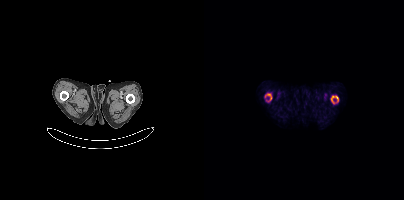
Coordinates are pixels of the whole 404×200 image, on the PET (right) panel. PSMA-avid tumor lesion bounding boxes:
| # | x0 | y0 | x1 | y1 |
|---|---|---|---|---|
| 1 | 331 | 96 | 338 | 103 |
| 2 | 265 | 93 | 271 | 100 |
Two-panel axial: CT | PSMA PET, 18F tracer. Acquired on Siemens Biograph mCT Flow 20.